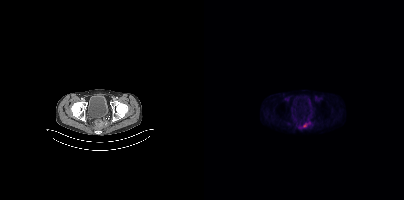
- Paired axial CT (left) and PSMA PET (right), [18F]PSMA-1007 tracer
- PET matrix 200×200, 4.1 mm in-plane voxel size
Findings: Coordinates are pixels of the whole 404×200 image, on the PET (right) panel. PSMA-avid tumor lesion bounding box (x0, y0)-(x1, y1): (303, 123)-(307, 127). Small PSMA-avid focus (2 to 4 PET voxels across) near (center x, center y): (299, 128).